Two-panel axial: CT | PSMA PET, 18F-PSMA tracer. Acquired on Siemens Biograph mCT Flow 20. Slice 287 of 431. PET matrix 200×200, 4.1 mm in-plane voxel size.
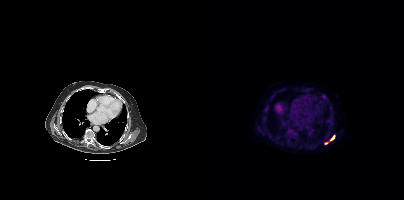
Coordinates are pixels of the whole 404×200 image, on the PET (right) panel. PSMA-avid tumor lesion bounding boxes:
| # | x0 | y0 | x1 | y1 |
|---|---|---|---|---|
| 1 | 330 | 135 | 334 | 140 |
Small PSMA-avid focus (2 to 4 PET voxels across) near (center x, center y): (326, 143).